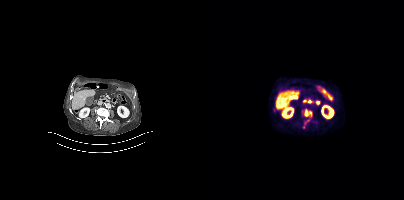
{"image_size":[404,200],"boxes_on":"pet_panel","coord_format":"x0,y0,x1,y1","partial":true,"lesion_bboxes":[[302,109,312,117],[273,108,276,112]],"small_foci_centers":[[308,120]],"modality":"PSMA PET/CT","view":"axial","tracer":"18F-PSMA"}